Paired axial CT (left) and PSMA PET (right), [18F]PSMA-1007 tracer. Slice position z = 315 mm. PET matrix 200×200, 4.1 mm in-plane voxel size.
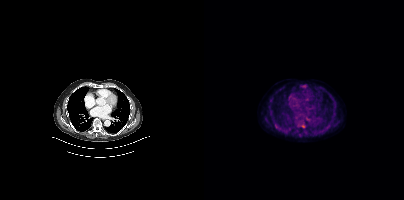
Coordinates are pixels of the whole 404×200 image, on the PET (right) panel. PSMA-avid tumor lesion bounding boxes:
| # | x0 | y0 | x1 | y1 |
|---|---|---|---|---|
| 1 | 300 | 123 | 305 | 128 |